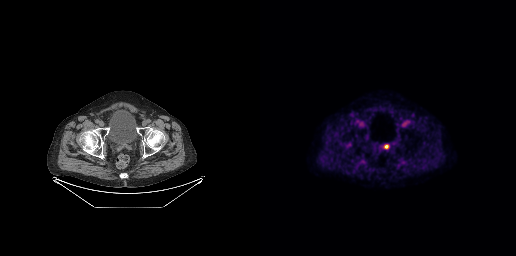
Coordinates are pixels of the whole 516×256 image, on the PET (right) panel. Small PSMA-avid focus (2 to 4 PET voxels across) near (center x, center y): (386, 146).